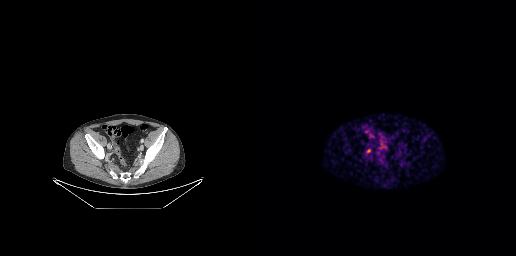
Technique: Paired axial CT (left) and PSMA PET (right), [68Ga]Ga-PSMA-11 tracer. PET matrix 256×256, 2.7 mm in-plane voxel size.
Findings: Coordinates are pixels of the whole 516×256 image, on the PET (right) panel. Small PSMA-avid focus (2 to 4 PET voxels across) near (center x, center y): (368, 150).